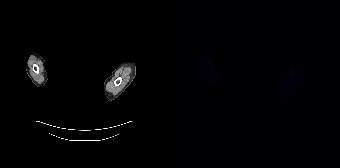
Negative for PSMA-avid disease on this slice. Left: CT. Right: PSMA PET, same axial level, 18F tracer. Slice position z = -908 mm. PET matrix 168×168, 4.1 mm in-plane voxel size. Face de-identified by blanking a block of the head.